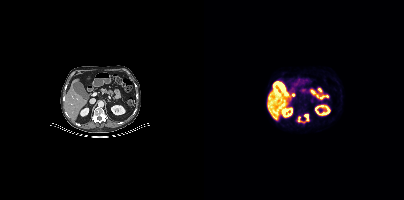
Coordinates are pixels of the whole 404×200 image, on the PET (right) panel. PSMA-avid tumor lesion bounding boxes (x1, y1, x2, y2): x1=304 y1=114 x2=309 y2=121 / x1=298 y1=117 x2=304 y2=122.